- Left: CT. Right: PSMA PET, same axial level, [18F]PSMA-1007 tracer
- slice position z = -285 mm
- PET matrix 200×200, 4.1 mm in-plane voxel size
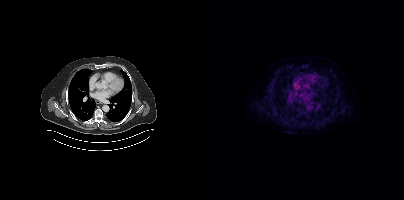
Findings: No tumor lesions annotated on this slice.